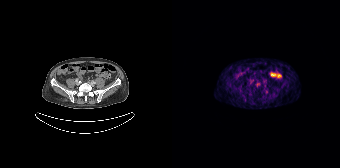
{"modality":"PSMA PET/CT","view":"axial","tracer":"[68Ga]Ga-PSMA-11","image_size":[340,168],"boxes_on":"pet_panel","coord_format":"x0,y0,x1,y1","partial":true,"lesion_bboxes":[]}